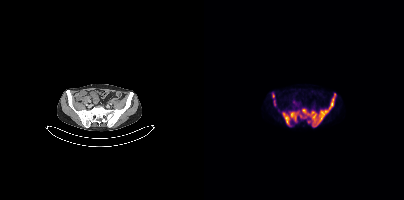
Coordinates are pixels of the whole 404×200 image, on the PET (right) panel. PSMA-avid tumor lesion bounding boxes (x0,y0,x1,y1): [282,93,335,127], [272,93,274,97], [274,100,275,105].